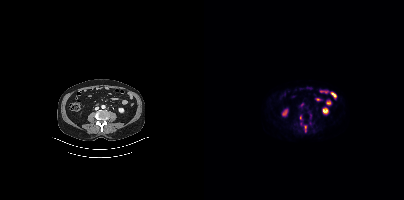
{"modality":"PSMA PET/CT","view":"axial","tracer":"18F","image_size":[404,200],"boxes_on":"pet_panel","coord_format":"x0,y0,x1,y1","partial":true,"lesion_bboxes":[]}